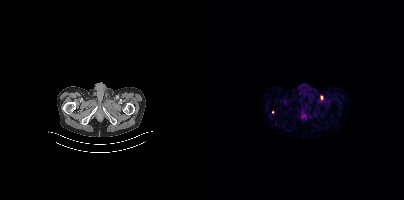
Left: CT. Right: PSMA PET, same axial level, 68Ga-PSMA tracer. Acquired on Siemens Biograph mCT Flow 20. Coordinates are pixels of the whole 404×200 image, on the PET (right) panel. (showing 1 of 2 foci) Small PSMA-avid focus (2 to 4 PET voxels across) near (center x, center y): (321, 97).